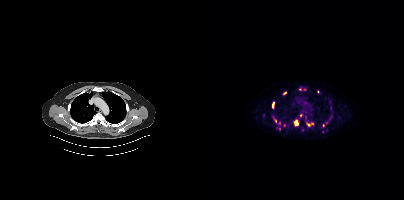
Coordinates are pixels of the whole 404×200 image, on the PET (right) panel. PSMA-avid tumor lesion bounding boxes (partial; 3 more foci not listed):
| # | x0 | y0 | x1 | y1 |
|---|---|---|---|---|
| 1 | 294 | 120 | 298 | 125 |
| 2 | 272 | 102 | 274 | 108 |
Small PSMA-avid foci (2 to 4 PET voxels across) near (center x, center y): (308, 124); (300, 115); (285, 92).
Paired axial CT (left) and PSMA PET (right), 18F-PSMA tracer.